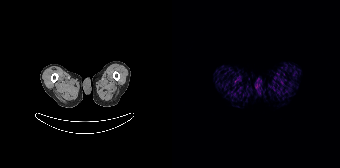
Findings: No PSMA-avid tumor lesions on this slice.
Technique: Left: CT. Right: PSMA PET, same axial level, 68Ga tracer. slice 4 of 165. PET matrix 168×168, 4.1 mm in-plane voxel size.